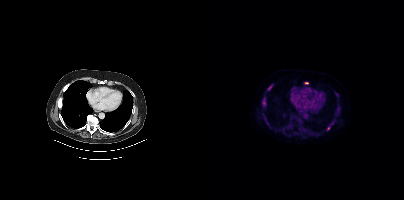
- Left: CT. Right: PSMA PET, same axial level, 18F-PSMA tracer
- acquired on Siemens Biograph mCT Flow 20
Findings: Coordinates are pixels of the whole 404×200 image, on the PET (right) panel. PSMA-avid tumor lesion bounding boxes (x0, y0)-(x1, y1): (262, 98)-(266, 106); (267, 85)-(272, 90). Small PSMA-avid foci (2 to 4 PET voxels across) near (center x, center y): (306, 82); (328, 128).